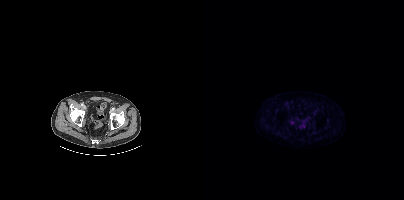
{"image_size":[404,200],"boxes_on":"pet_panel","coord_format":"x0,y0,x1,y1","psma_avid_lesions":false,"modality":"PSMA PET/CT","view":"axial","tracer":"[18F]PSMA-1007"}